- head region blanked for anonymization (face removed)
- Left: CT. Right: PSMA PET, same axial level, 68Ga tracer
- slice position z = -248 mm
- PET matrix 256×256, 2.7 mm in-plane voxel size
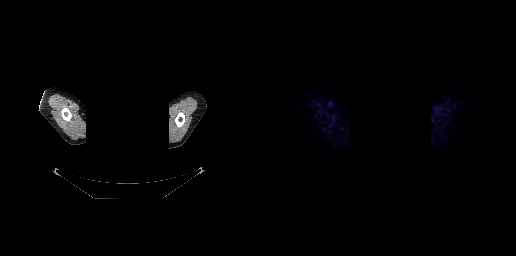
Findings: This slice has no annotated PSMA-avid lesion.